Technique: Two-panel axial: CT | PSMA PET, [18F]PSMA-1007 tracer. slice position z = -929 mm.
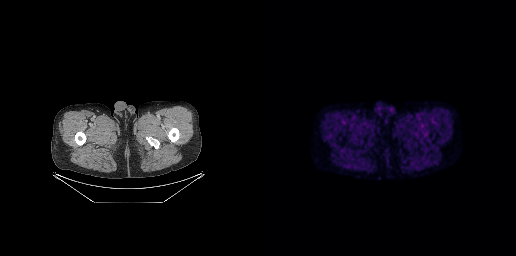
Findings: No tumor lesions annotated on this slice.